Technique: Paired axial CT (left) and PSMA PET (right), 18F tracer. PET matrix 200×200, 4.1 mm in-plane voxel size.
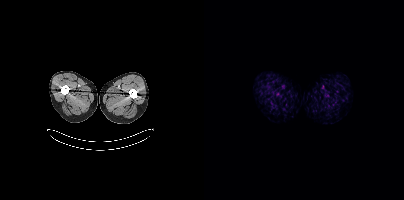
Findings: No PSMA-avid tumor lesions on this slice.